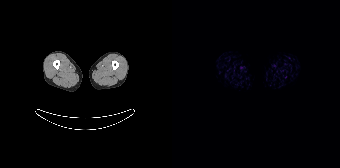
Paired axial CT (left) and PSMA PET (right), [18F]PSMA-1007 tracer. PET matrix 168×168, 4.1 mm in-plane voxel size. No tumor lesions annotated on this slice.